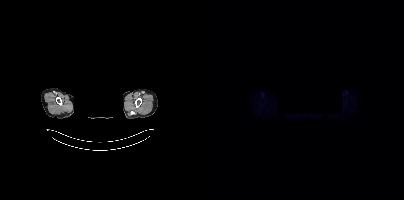
- facial anatomy redacted by setting a rectangular region of the head to black
- Left: CT. Right: PSMA PET, same axial level, 18F tracer
- PET matrix 200×200, 4.1 mm in-plane voxel size
Findings: Negative for PSMA-avid disease on this slice.